The head region is masked for de-identification.
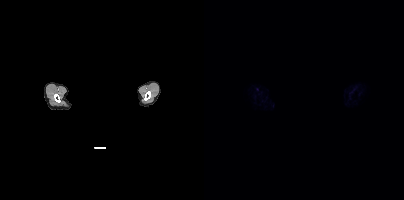
No tumor lesions annotated on this slice.